Paired axial CT (left) and PSMA PET (right), [18F]PSMA-1007 tracer. PET matrix 200×200, 4.1 mm in-plane voxel size.
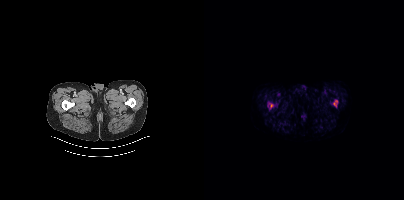
Coordinates are pixels of the whole 404×200 image, on the PET (right) panel. PSMA-avid tumor lesion bounding boxes (x0, y0)-(x1, y1): (268, 103)-(273, 108); (333, 100)-(337, 106).